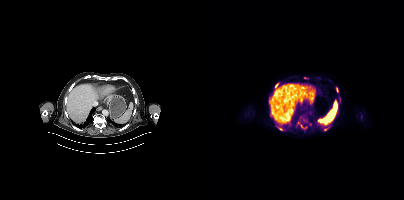
Coordinates are pixels of the whole 404×200 image, on the PET (right) panel. (showing 7 of 9 foci) PSMA-avid tumor lesion bounding boxes (x0,y0,x1,y1): [275,83,278,87]; [336,87,338,92]. Small PSMA-avid foci (2 to 4 PET voxels across) near (center x, center y): (325, 129); (280, 129); (271, 115); (300, 126); (274, 90). Paired axial CT (left) and PSMA PET (right), [18F]PSMA-1007 tracer. Acquired on Siemens Biograph mCT Flow 20.